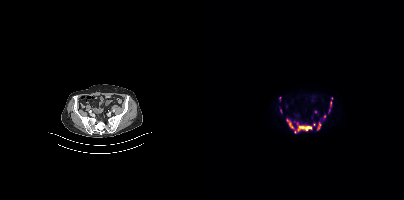
modality: PSMA PET/CT | tracer: [18F]PSMA-1007 | view: axial | PET matrix: 200×200
Coordinates are pixels of the whole 404×200 image, on the PET (right) panel. (showing 7 of 11 foci) PSMA-avid tumor lesion bounding boxes (x0, y0)-(x1, y1): (297, 123)-(311, 130) | (287, 119)-(293, 128) | (317, 124)-(320, 129). Small PSMA-avid foci (2 to 4 PET voxels across) near (center x, center y): (330, 102) | (294, 131) | (279, 97) | (331, 98).